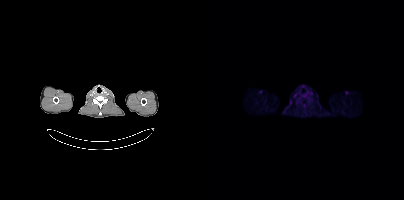
{"modality":"PSMA PET/CT","view":"axial","tracer":"18F","image_size":[404,200],"boxes_on":"pet_panel","coord_format":"x0,y0,x1,y1","psma_avid_lesions":false}